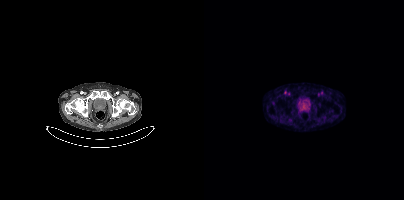
Two-panel axial: CT | PSMA PET, [18F]PSMA-1007 tracer. Acquired on Siemens Biograph mCT Flow 20. PET matrix 200×200, 4.1 mm in-plane voxel size. No PSMA-avid tumor lesions on this slice.